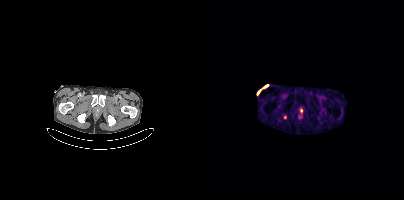
modality: PSMA PET/CT | tracer: [68Ga]Ga-PSMA-11 | view: axial | PET matrix: 200×200
Coordinates are pixels of the whole 404×200 image, on the PET (right) panel. Small PSMA-avid focus (2 to 4 PET voxels across) near (center x, center y): (284, 117).